de-identification: head region blacked out before release | modality: PSMA PET/CT | tracer: 18F | view: axial
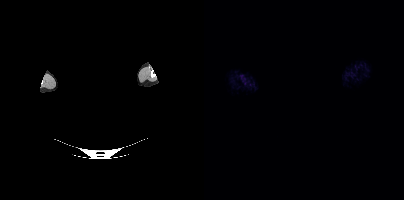
This slice has no annotated PSMA-avid lesion.